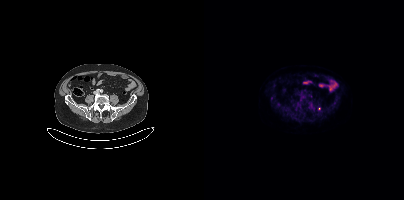
Coordinates are pixels of the whole 404×200 image, on the PET (right) panel. (showing 1 of 2 foci) Small PSMA-avid focus (2 to 4 PET voxels across) near (center x, center y): (319, 108).
modality: PSMA PET/CT | tracer: [18F]PSMA-1007 | view: axial